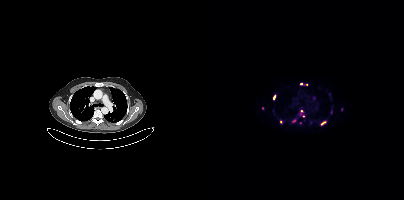
{"modality":"PSMA PET/CT","view":"axial","tracer":"[68Ga]Ga-PSMA-11","image_size":[404,200],"boxes_on":"pet_panel","coord_format":"x0,y0,x1,y1","partial":true,"lesion_bboxes":[[321,121,326,125],[300,83,307,85],[279,119,282,123]],"small_foci_centers":[[274,97],[299,114],[301,110],[300,122]]}